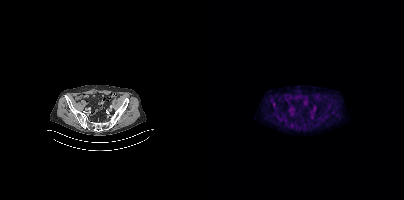
Coordinates are pixels of the whole 404×200 image, on the PET (right) panel. Small PSMA-avid focus (2 to 4 PET voxels across) near (center x, center y): (273, 104). Left: CT. Right: PSMA PET, same axial level, [18F]PSMA-1007 tracer. Acquired on Siemens Biograph mCT Flow 20. Slice 106 of 407.